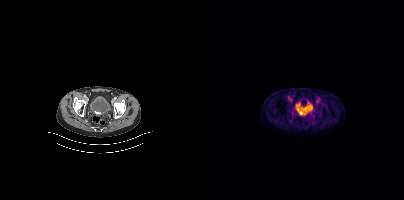
{"modality":"PSMA PET/CT","view":"axial","tracer":"18F-PSMA","image_size":[404,200],"boxes_on":"pet_panel","coord_format":"x0,y0,x1,y1","lesion_bboxes":[],"small_foci_centers":[[303,110]]}